Head region blanked for anonymization (face removed). Left: CT. Right: PSMA PET, same axial level, 18F-PSMA tracer. Acquired on Siemens Biograph mCT Flow 20.
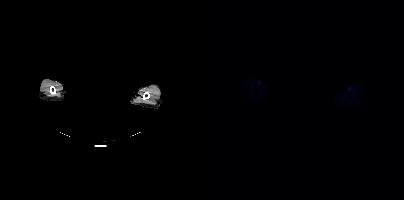
No tumor lesions annotated on this slice.